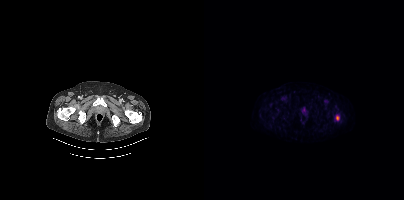
{"modality":"PSMA PET/CT","view":"axial","tracer":"18F","image_size":[404,200],"boxes_on":"pet_panel","coord_format":"x0,y0,x1,y1","lesion_bboxes":[],"small_foci_centers":[[337,118]]}